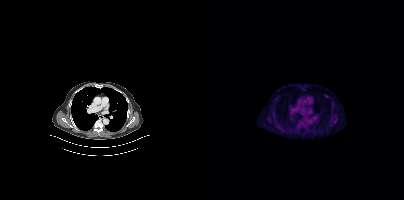
Technique: Paired axial CT (left) and PSMA PET (right), 18F-PSMA tracer. PET matrix 200×200, 4.1 mm in-plane voxel size.
Findings: Negative for PSMA-avid disease on this slice.